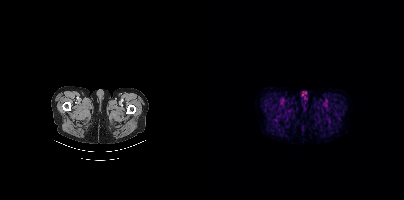
No tumor lesions annotated on this slice.
modality: PSMA PET/CT | tracer: 18F | view: axial | PET matrix: 200×200